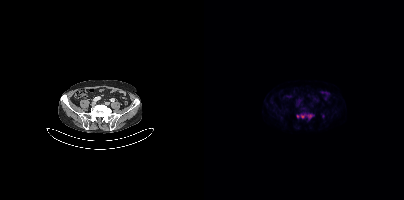
{"image_size":[404,200],"boxes_on":"pet_panel","coord_format":"x0,y0,x1,y1","partial":true,"lesion_bboxes":[[297,114,313,118]],"modality":"PSMA PET/CT","view":"axial","tracer":"18F-PSMA"}